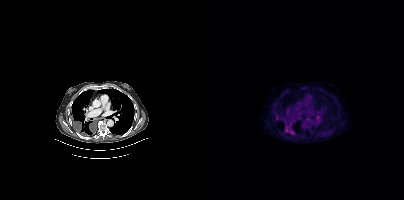
{"modality":"PSMA PET/CT","view":"axial","tracer":"18F","image_size":[404,200],"boxes_on":"pet_panel","coord_format":"x0,y0,x1,y1","lesion_bboxes":[[285,127,293,134],[276,115,279,119]]}